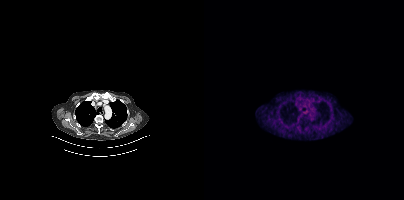
This slice has no annotated PSMA-avid lesion. Two-panel axial: CT | PSMA PET, [68Ga]Ga-PSMA-11 tracer. PET matrix 200×200, 4.1 mm in-plane voxel size.